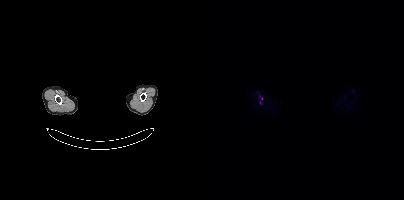
- the face region was removed for patient privacy by blanking a rectangle over the head
- Left: CT. Right: PSMA PET, same axial level, 18F-PSMA tracer
Findings: Coordinates are pixels of the whole 404×200 image, on the PET (right) panel. (showing 1 of 2 foci) Small PSMA-avid focus (2 to 4 PET voxels across) near (center x, center y): (261, 98).